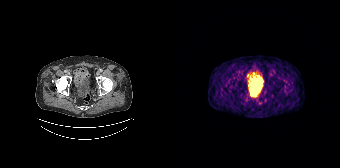
{"modality":"PSMA PET/CT","view":"axial","tracer":"[68Ga]Ga-PSMA-11","image_size":[340,168],"boxes_on":"pet_panel","coord_format":"x0,y0,x1,y1","lesion_bboxes":[[253,92,258,96]]}